- privacy masking over the head, with the pixels inside a rectangle set to black
- Two-panel axial: CT | PSMA PET, 18F tracer
- slice 240 of 263
- PET matrix 256×256, 2.7 mm in-plane voxel size
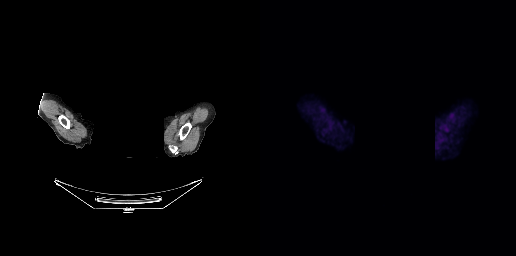
Findings: No tumor lesions annotated on this slice.